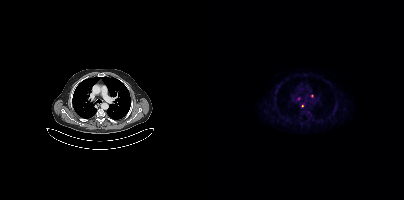
Only PSMA-avid lesion pieces thinner than 2 PET voxels on this slice (not listed).